- Paired axial CT (left) and PSMA PET (right), 18F-PSMA tracer
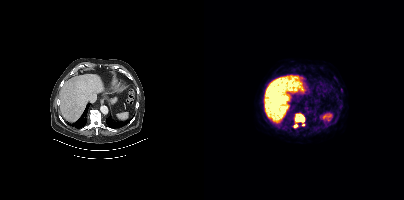
Findings: Coordinates are pixels of the whole 404×200 image, on the PET (right) panel. PSMA-avid tumor lesion bounding boxes (x1, y1, x2, y2): x1=295 y1=113 x2=304 y2=122 | x1=293 y1=124 x2=297 y2=127. Small PSMA-avid foci (2 to 4 PET voxels across) near (center x, center y): (303, 124) | (334, 77).